modality: PSMA PET/CT | tracer: [68Ga]Ga-PSMA-11 | view: axial
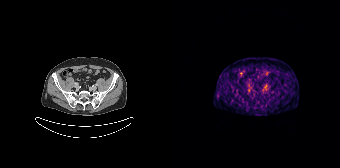
Coordinates are pixels of the whole 340×168 image, on the PET (right) panel. Small PSMA-avid focus (2 to 4 PET voxels across) near (center x, center y): (250, 87).